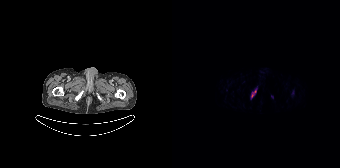
Coordinates are pixels of the whole 340×168 image, on the PET (right) panel. (showing 1 of 2 foci) PSMA-avid tumor lesion bounding box (x0, y0)-(x1, y1): (251, 90)-(256, 97).